deidentification: head region blanked (face removed) | modality: PSMA PET/CT | tracer: 18F | view: axial
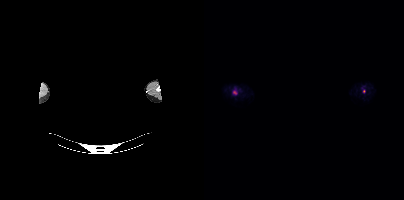
Coordinates are pixels of the whole 404×200 image, on the PET (right) panel. Small PSMA-avid foci (2 to 4 PET voxels across) near (center x, center y): (234, 92) | (363, 91).